Two-panel axial: CT | PSMA PET, 18F-PSMA tracer.
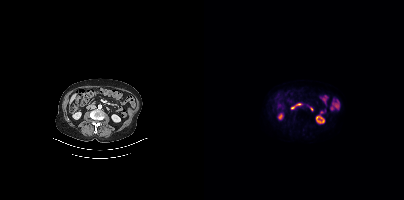
No PSMA-avid tumor lesions on this slice.